Paired axial CT (left) and PSMA PET (right), 68Ga tracer.
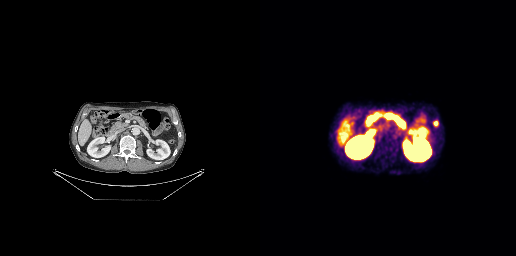
Coordinates are pixels of the whole 516×256 image, on the PET (right) panel. Small PSMA-avid focus (2 to 4 PET voxels across) near (center x, center y): (435, 123).